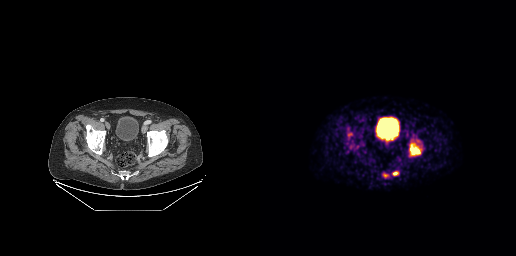
modality: PSMA PET/CT | tracer: 68Ga-PSMA | view: axial
Coordinates are pixels of the whole 516×256 image, on the PET (right) panel. PSMA-avid tumor lesion bounding boxes (x1, y1, x2, y2): x1=410 y1=143 x2=420 y2=155; x1=383 y1=173 x2=388 y2=177; x1=393 y1=172 x2=398 y2=175.